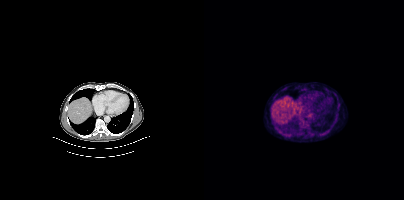
{"modality":"PSMA PET/CT","view":"axial","tracer":"18F","image_size":[404,200],"boxes_on":"pet_panel","coord_format":"x0,y0,x1,y1","lesion_bboxes":[[321,131,326,136],[285,133,289,137]],"small_foci_centers":[[301,118]]}